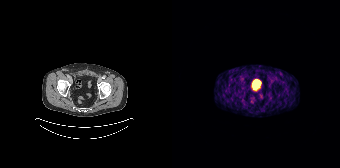
- Left: CT. Right: PSMA PET, same axial level, [68Ga]Ga-PSMA-11 tracer
- PET matrix 168×168, 4.1 mm in-plane voxel size
Findings: Negative for PSMA-avid disease on this slice.